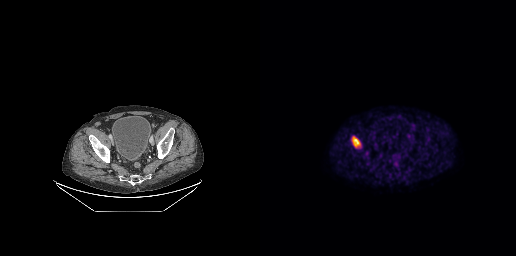
- Paired axial CT (left) and PSMA PET (right), 18F-PSMA tracer
- slice position z = -667 mm
Findings: Coordinates are pixels of the whole 516×256 image, on the PET (right) panel. PSMA-avid tumor lesion bounding box (x0, y0)-(x1, y1): (353, 140)-(359, 146).